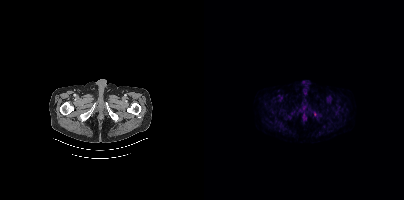
Only PSMA-avid lesion pieces thinner than 2 PET voxels on this slice (not listed).